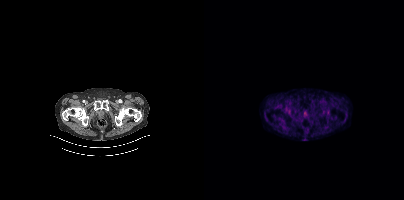
{"modality":"PSMA PET/CT","view":"axial","tracer":"68Ga-PSMA","image_size":[404,200],"boxes_on":"pet_panel","coord_format":"x0,y0,x1,y1","psma_avid_lesions":false}